Paired axial CT (left) and PSMA PET (right), 68Ga tracer. Slice 222 of 299.
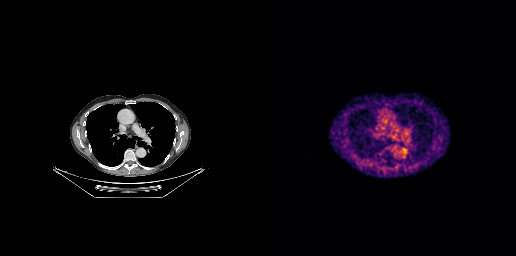
This slice has no annotated PSMA-avid lesion.